modality: PSMA PET/CT | tracer: 18F-PSMA | view: axial | PET matrix: 200×200
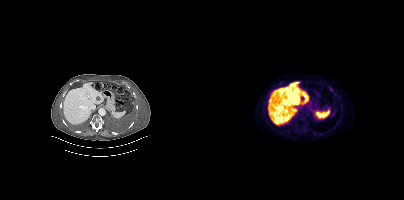
Coordinates are pixels of the whole 404×200 image, on the PET (right) panel. PSMA-avid tumor lesion bounding boxes (x0,y0,x1,y1): [329,86,332,90] [331,111,335,114].